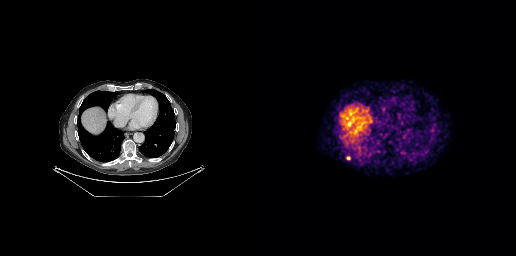
Technique: Left: CT. Right: PSMA PET, same axial level, 68Ga-PSMA tracer.
Findings: Coordinates are pixels of the whole 516×256 image, on the PET (right) panel. PSMA-avid tumor lesion bounding box (x1, y1, x2, y2): x1=346 y1=156 x2=350 y2=159.